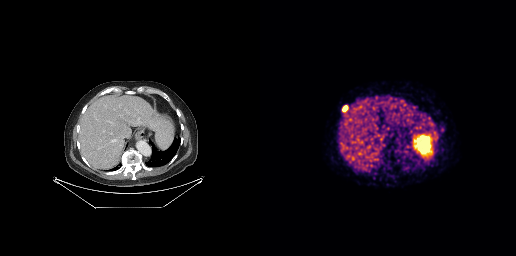
Coordinates are pixels of the whole 516×256 image, on the PET (right) panel. PSMA-avid tumor lesion bounding box (x1, y1, x2, y2): x1=342 y1=105 x2=347 y2=111.